Paired axial CT (left) and PSMA PET (right), 68Ga tracer. Acquired on Siemens Biograph 64-4R TruePoint. Slice 138 of 195.
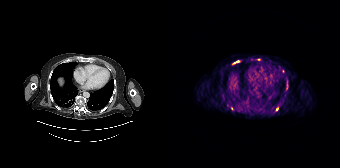
Coordinates are pixels of the whole 340×168 image, on the PET (right) panel. PSMA-avid tumor lesion bounding boxes (partial; 2 more foci not listed):
| # | x0 | y0 | x1 | y1 |
|---|---|---|---|---|
| 1 | 234 | 61 | 238 | 63 |